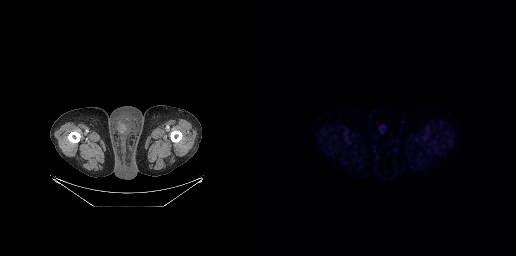
modality: PSMA PET/CT | tracer: 18F | view: axial | PET matrix: 256×256
This slice has no annotated PSMA-avid lesion.